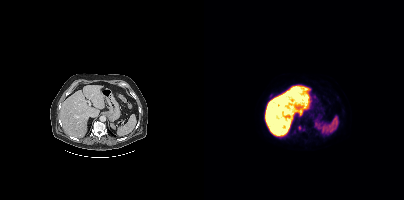
Technique: Two-panel axial: CT | PSMA PET, [18F]PSMA-1007 tracer. slice 231 of 417.
Findings: Coordinates are pixels of the whole 404×200 image, on the PET (right) panel. Small PSMA-avid focus (2 to 4 PET voxels across) near (center x, center y): (299, 127).